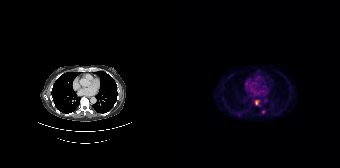
{"modality":"PSMA PET/CT","view":"axial","tracer":"18F","image_size":[340,168],"boxes_on":"pet_panel","coord_format":"x0,y0,x1,y1","lesion_bboxes":[[254,100,259,105]],"small_foci_centers":[[239,114],[263,111]]}